- Left: CT. Right: PSMA PET, same axial level, 18F tracer
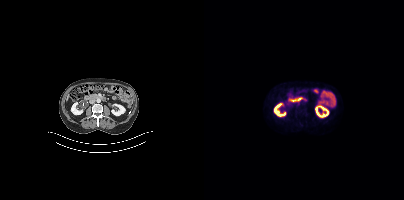
Findings: Negative for PSMA-avid disease on this slice.